- Two-panel axial: CT | PSMA PET, 18F tracer
- slice 310 of 435
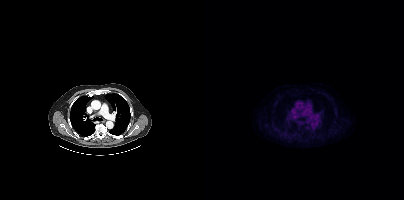
Findings: This slice has no annotated PSMA-avid lesion.